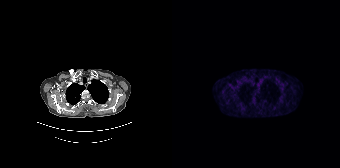
- Two-panel axial: CT | PSMA PET, [68Ga]Ga-PSMA-11 tracer
- acquired on Siemens Biograph 64-4R TruePoint
- slice position z = -782 mm
- PET matrix 168×168, 4.1 mm in-plane voxel size
Findings: No PSMA-avid tumor lesions on this slice.